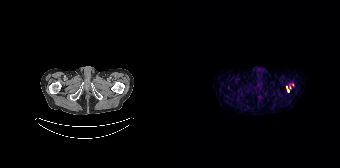
Left: CT. Right: PSMA PET, same axial level, 68Ga-PSMA tracer. Acquired on Siemens Biograph 64-4R TruePoint. Slice position z = -984 mm. Coordinates are pixels of the whole 340×168 image, on the PET (right) panel. (showing 2 of 3 foci) Small PSMA-avid foci (2 to 4 PET voxels across) near (center x, center y): (286, 86) | (288, 90).